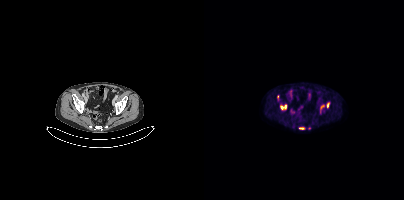
Technique: Left: CT. Right: PSMA PET, same axial level, 18F-PSMA tracer. acquired on Siemens Biograph mCT Flow 20. slice 99 of 415.
Findings: Coordinates are pixels of the whole 404×200 image, on the PET (right) panel. (showing 5 of 6 foci) PSMA-avid tumor lesion bounding boxes (x0, y0)-(x1, y1): (280, 105)-(286, 109) / (320, 104)-(324, 112) / (326, 102)-(329, 108) / (299, 127)-(304, 129) / (277, 95)-(278, 99).